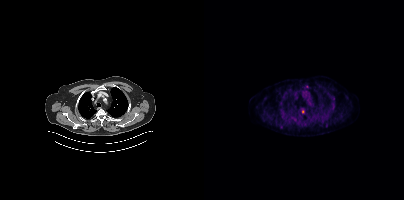
Technique: Paired axial CT (left) and PSMA PET (right), 18F tracer. acquired on Siemens Biograph mCT Flow 20. slice position z = -962 mm.
Findings: Coordinates are pixels of the whole 404×200 image, on the PET (right) panel. Small PSMA-avid focus (2 to 4 PET voxels across) near (center x, center y): (302, 111).